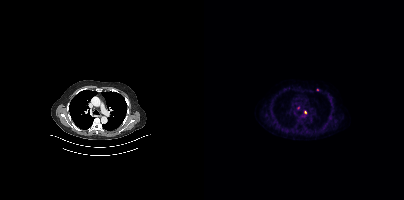
Findings: Coordinates are pixels of the whole 404×200 image, on the PET (right) panel. (showing 2 of 3 foci) Small PSMA-avid foci (2 to 4 PET voxels across) near (center x, center y): (305, 112) / (317, 89).
Technique: Two-panel axial: CT | PSMA PET, [18F]PSMA-1007 tracer.